Left: CT. Right: PSMA PET, same axial level, 68Ga-PSMA tracer. Acquired on Siemens Biograph 64-4R TruePoint. PET matrix 168×168, 4.1 mm in-plane voxel size.
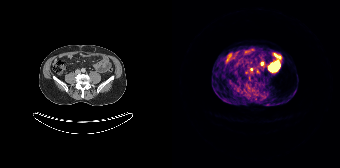
Coordinates are pixels of the whole 340×168 image, on the PET (right) panel. Small PSMA-avid focus (2 to 4 PET voxels across) near (center x, center y): (251, 69).